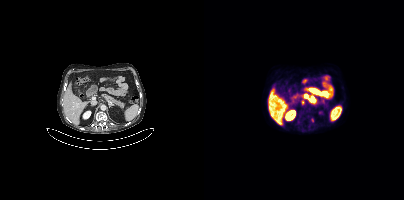
Technique: Two-panel axial: CT | PSMA PET, [18F]PSMA-1007 tracer. slice 203 of 395. PET matrix 200×200, 4.1 mm in-plane voxel size.
Findings: Coordinates are pixels of the whole 404×200 image, on the PET (right) panel. (showing 1 of 2 foci) PSMA-avid tumor lesion bounding box (x0,y0,x1,y1): [301,100,304,104].